modality: PSMA PET/CT | tracer: 18F | view: axial
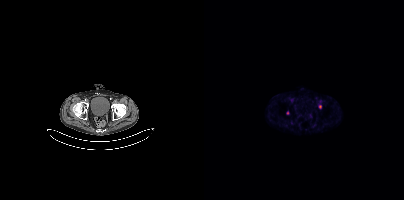
Coordinates are pixels of the whole 404×200 image, on the PET (right) panel. Small PSMA-avid foci (2 to 4 PET voxels across) near (center x, center y): (320, 106) | (287, 112).